modality: PSMA PET/CT | tracer: [18F]PSMA-1007 | view: axial
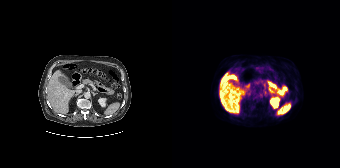
No tumor lesions annotated on this slice.